Two-panel axial: CT | PSMA PET, 18F-PSMA tracer. Acquired on Siemens Biograph mCT Flow 20. PET matrix 200×200, 4.1 mm in-plane voxel size.
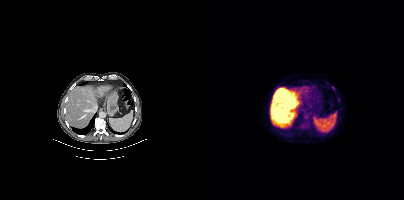
Only PSMA-avid lesion pieces thinner than 2 PET voxels on this slice (not listed).